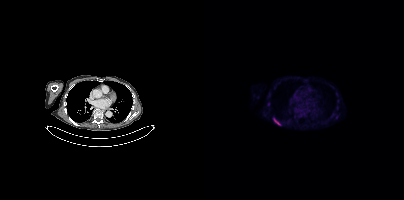
Coordinates are pixels of the whole 404×200 image, on the PET (right) panel. PSMA-avid tumor lesion bounding box (x0,y0,x1,y1): [273,118,280,125]. Small PSMA-avid focus (2 to 4 PET voxels across) near (center x, center y): (337, 117).